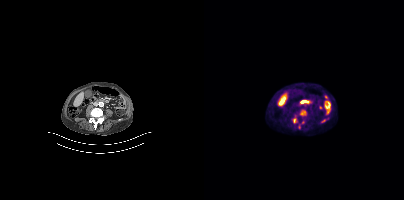
Technique: Left: CT. Right: PSMA PET, same axial level, 18F tracer. acquired on Siemens Biograph mCT Flow 20.
Findings: Coordinates are pixels of the whole 404×200 image, on the PET (right) panel. PSMA-avid tumor lesion bounding boxes (x0, y0)-(x1, y1): (298, 120)-(304, 128) / (293, 116)-(298, 123). Small PSMA-avid focus (2 to 4 PET voxels across) near (center x, center y): (300, 114).